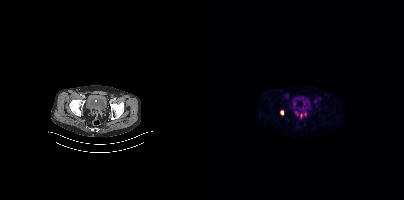
Technique: Paired axial CT (left) and PSMA PET (right), 18F tracer. acquired on Siemens Biograph mCT Flow 20.
Findings: Coordinates are pixels of the whole 404×200 image, on the PET (right) panel. PSMA-avid tumor lesion bounding box (x0, y0)-(x1, y1): (280, 110)-(283, 114).